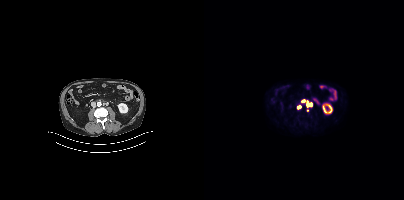
Findings: Coordinates are pixels of the whole 404×200 image, on the PET (right) panel. PSMA-avid tumor lesion bounding box (x0, y0)-(x1, y1): (307, 101)-(311, 106). Small PSMA-avid foci (2 to 4 PET voxels across) near (center x, center y): (303, 100) / (298, 107).
Technique: Paired axial CT (left) and PSMA PET (right), 18F-PSMA tracer.